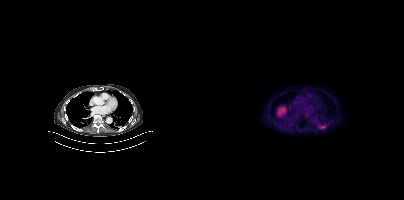
{"modality":"PSMA PET/CT","view":"axial","tracer":"18F-PSMA","image_size":[404,200],"boxes_on":"pet_panel","coord_format":"x0,y0,x1,y1","lesion_bboxes":[[319,125,325,128]]}